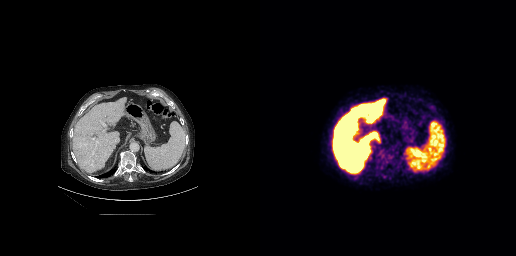
Coordinates are pixels of the whole 516×256 image, on the PET (right) panel. PSMA-avid tumor lesion bounding box (x1, y1, x2, y2): x1=377 y1=150 x2=395 y2=166.